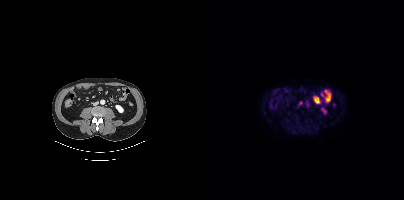
Two-panel axial: CT | PSMA PET, 18F-PSMA tracer. PET matrix 200×200, 4.1 mm in-plane voxel size. Coordinates are pixels of the whole 404×200 image, on the PET (right) panel. Small PSMA-avid focus (2 to 4 PET voxels across) near (center x, center y): (301, 103).